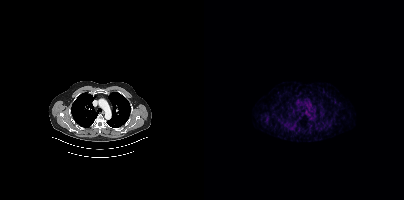
No tumor lesions annotated on this slice.